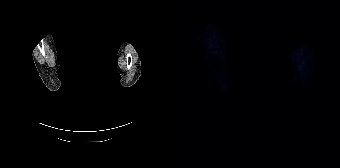
modality: PSMA PET/CT | tracer: 18F | view: axial | redaction: head region blacked out before release
No PSMA-avid tumor lesions on this slice.